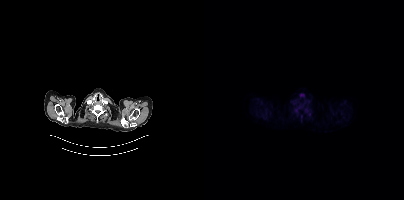
This slice has no annotated PSMA-avid lesion. Two-panel axial: CT | PSMA PET, [18F]PSMA-1007 tracer. Acquired on Siemens Biograph mCT Flow 20.